Left: CT. Right: PSMA PET, same axial level, [18F]PSMA-1007 tracer. Acquired on Siemens Biograph mCT Flow 20.
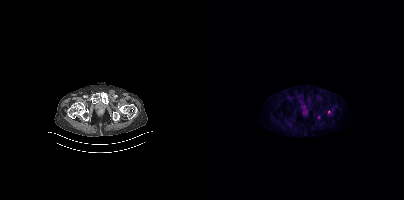
Coordinates are pixels of the whole 404×200 image, on the PET (right) panel. (showing 1 of 2 foci) Small PSMA-avid focus (2 to 4 PET voxels across) near (center x, center y): (318, 117).